Technique: Two-panel axial: CT | PSMA PET, 18F-PSMA tracer.
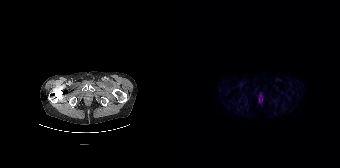
Findings: This slice has no annotated PSMA-avid lesion.